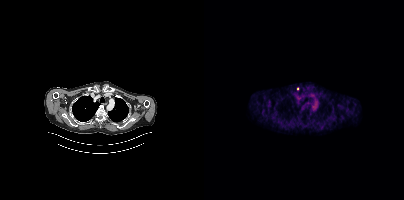
Coordinates are pixels of the whole 404×200 image, on the PET (right) panel. Small PSMA-avid focus (2 to 4 PET voxels across) near (center x, center y): (297, 88).